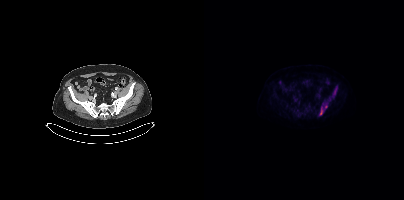
{"modality":"PSMA PET/CT","view":"axial","tracer":"18F","image_size":[404,200],"boxes_on":"pet_panel","coord_format":"x0,y0,x1,y1","lesion_bboxes":[[319,107,322,115]],"small_foci_centers":[[326,106]]}